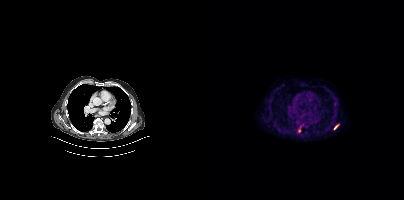
{"modality":"PSMA PET/CT","view":"axial","tracer":"18F-PSMA","image_size":[404,200],"boxes_on":"pet_panel","coord_format":"x0,y0,x1,y1","lesion_bboxes":[[334,124,338,129]],"small_foci_centers":[[299,130]]}